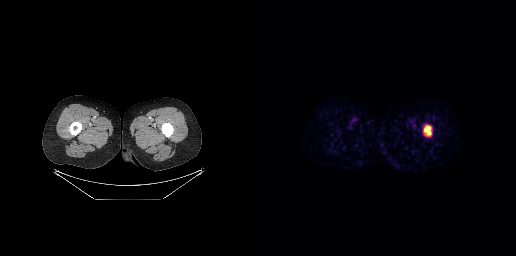
Coordinates are pixels of the whole 516×256 image, on the PET (right) panel. PSMA-avid tumor lesion bounding box (x0,y0,x1,y1): [424,125,431,135].